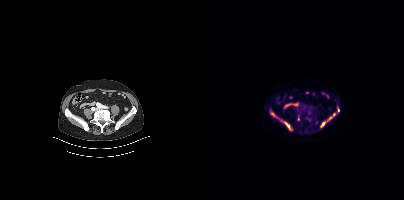
Coordinates are pixels of the whole 404×200 image, on the PET (right) panel. (showing 6 of 7 foci) PSMA-avid tumor lesion bounding boxes (x0, y0)-(x1, y1): (281, 120)-(291, 130) / (327, 113)-(335, 121) / (320, 122)-(325, 127) / (271, 112)-(275, 116) / (337, 107)-(339, 112). Small PSMA-avid focus (2 to 4 PET voxels across) near (center x, center y): (309, 119).